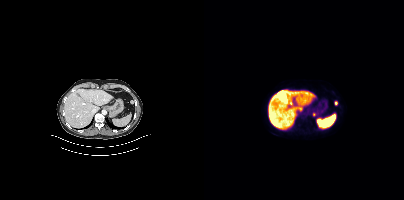
Coordinates are pixels of the whole 404×200 image, on the PET (right) panel. PSMA-avid tumor lesion bounding box (x0,y0,x1,y1): [335,101,337,105]. Small PSMA-avid focus (2 to 4 PET voxels across) near (center x, center y): (314, 114).